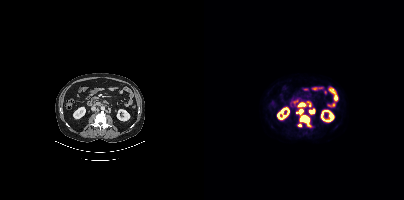
modality: PSMA PET/CT | tracer: 18F | view: axial | PET matrix: 200×200
Coordinates are pixels of the whole 404×200 image, on the PET (right) panel. PSMA-avid tumor lesion bounding boxes (x1, y1, x2, y2): x1=300 y1=115 x2=309 y2=125 | x1=309 y1=109 x2=314 y2=113 | x1=296 y1=109 x2=302 y2=113 | x1=299 y1=103 x2=304 y2=105. Small PSMA-avid foci (2 to 4 PET voxels across) near (center x, center y): (299, 125) | (309, 104).